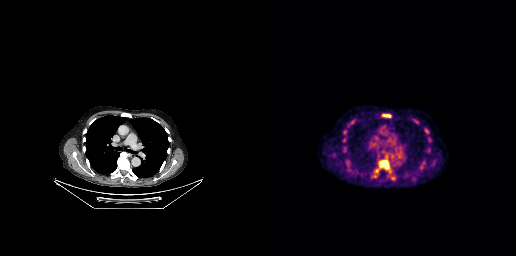
Coordinates are pixels of the whole 516×256 image, on the PET (right) panel. (showing 3 of 4 foci) PSMA-avid tumor lesion bounding boxes (x0,y0,x1,y1): [375,159,390,172], [382,114,390,117]. Small PSMA-avid focus (2 to 4 PET voxels across) near (center x, center y): (393, 178).